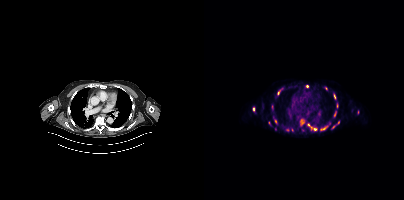
Two-panel axial: CT | PSMA PET, 18F tracer. PET matrix 200×200, 4.1 mm in-plane voxel size. Coordinates are pixels of the whole 404×200 image, on the PET (right) panel. (showing 14 of 19 foci) PSMA-avid tumor lesion bounding boxes (x1, y1, x2, y2): x1=308 y1=124 x2=317 y2=130; x1=320 y1=126 x2=326 y2=130; x1=334 y1=94 x2=335 y2=99; x1=334 y1=112 x2=336 y2=116. Small PSMA-avid foci (2 to 4 PET voxels across) near (center x, center y): (326, 88); (253, 109); (302, 121); (307, 86); (278, 93); (275, 121); (338, 122); (333, 126); (287, 129); (281, 88).